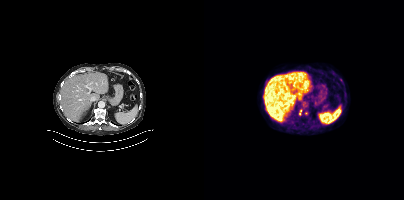
Two-panel axial: CT | PSMA PET, [18F]PSMA-1007 tracer. Acquired on Siemens Biograph mCT Flow 20. Slice 236 of 429. PET matrix 200×200, 4.1 mm in-plane voxel size. Coordinates are pixels of the whole 404×200 image, on the PET (right) panel. (showing 1 of 2 foci) PSMA-avid tumor lesion bounding box (x1, y1, x2, y2): x1=299 y1=110 x2=301 y2=115.